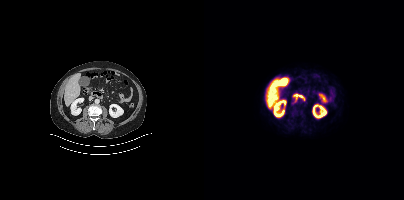
Negative for PSMA-avid disease on this slice. Two-panel axial: CT | PSMA PET, 18F-PSMA tracer. Slice position z = -612 mm. PET matrix 200×200, 4.1 mm in-plane voxel size.